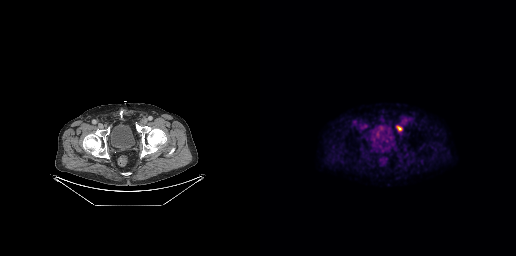
modality: PSMA PET/CT | tracer: 18F | view: axial
Coordinates are pixels of the whole 516×256 image, on the PET (right) panel. PSMA-avid tumor lesion bounding box (x1, y1, x2, y2): x1=397 y1=126 x2=401 y2=130.